- Paired axial CT (left) and PSMA PET (right), 18F-PSMA tracer
- acquired on Siemens Biograph mCT Flow 20
- PET matrix 200×200, 4.1 mm in-plane voxel size
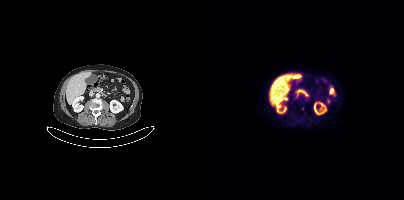
Findings: Coordinates are pixels of the whole 404×200 image, on the PET (right) panel. Small PSMA-avid focus (2 to 4 PET voxels across) near (center x, center y): (302, 108).